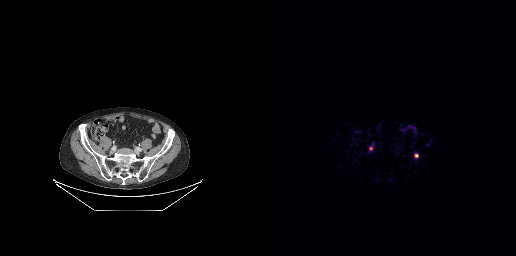
Paired axial CT (left) and PSMA PET (right), 68Ga tracer. Acquired on GE Discovery 690. PET matrix 256×256, 2.7 mm in-plane voxel size. Coordinates are pixels of the whole 516×256 image, on the PET (right) panel. Small PSMA-avid foci (2 to 4 PET voxels across) near (center x, center y): (416, 155) | (370, 149).